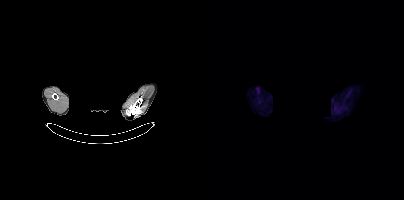
Negative for PSMA-avid disease on this slice. Any black rectangle over the head is a privacy mask, not anatomy. Two-panel axial: CT | PSMA PET, 18F-PSMA tracer. Acquired on Siemens Biograph mCT Flow 20. PET matrix 200×200, 4.1 mm in-plane voxel size.